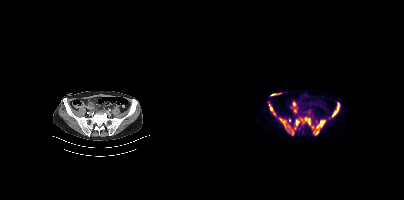
modality: PSMA PET/CT | tracer: [18F]PSMA-1007 | view: axial | PET matrix: 200×200
Coordinates are pixels of the whole 404×200 image, on the PET (right) panel. (showing 6 of 8 foci) PSMA-avid tumor lesion bounding boxes (x0, y0)-(x1, y1): (278, 117)-(299, 134); (300, 117)-(313, 128); (268, 104)-(276, 116); (316, 120)-(325, 128); (332, 102)-(339, 116). Small PSMA-avid focus (2 to 4 PET voxels across) near (center x, center y): (317, 132).